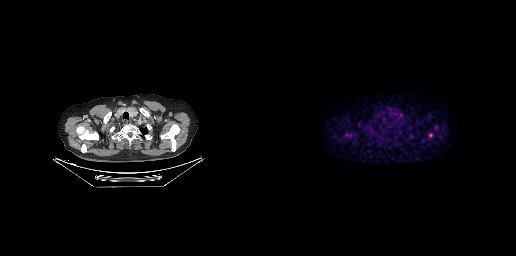
{"image_size":[516,256],"boxes_on":"pet_panel","coord_format":"x0,y0,x1,y1","lesion_bboxes":[[429,133,432,137]],"modality":"PSMA PET/CT","view":"axial","tracer":"[18F]PSMA-1007"}